Technique: Paired axial CT (left) and PSMA PET (right), 18F tracer. slice position z = -834 mm.
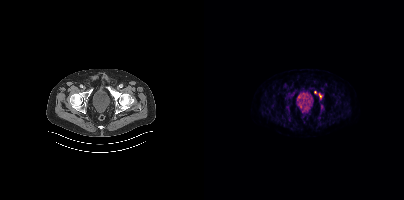
Findings: Coordinates are pixels of the whole 404×200 image, on the PET (right) panel. (showing 1 of 2 foci) PSMA-avid tumor lesion bounding box (x0, y0)-(x1, y1): (318, 93)-(322, 99).